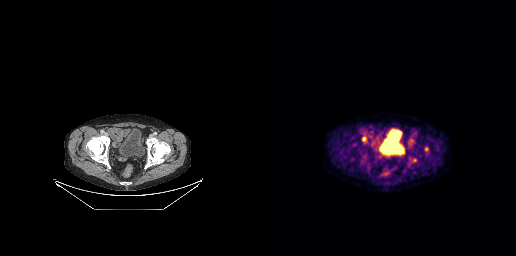
{"image_size":[516,256],"boxes_on":"pet_panel","coord_format":"x0,y0,x1,y1","lesion_bboxes":[[362,134,366,142],[424,146,428,152]],"modality":"PSMA PET/CT","view":"axial","tracer":"[18F]PSMA-1007"}